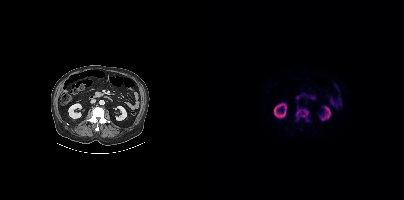
Coordinates are pixels of the whole 404×200 image, on the PET (right) panel. PSMA-avid tumor lesion bounding box (x1, y1, x2, y2): x1=295 y1=107 x2=308 y2=121.